Technique: Left: CT. Right: PSMA PET, same axial level, 18F-PSMA tracer.
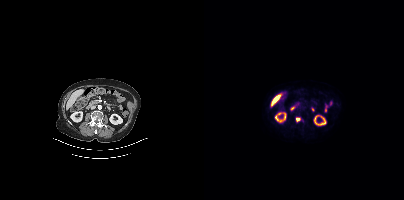
Findings: Coordinates are pixels of the whole 404×200 image, on the PET (right) panel. PSMA-avid tumor lesion bounding box (x0, y0)-(x1, y1): (296, 117)-(303, 122).